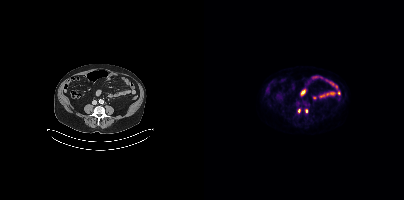
Coordinates are pixels of the whole 404×200 image, on the PET (right) panel. Small PSMA-avid foci (2 to 4 PET voxels across) near (center x, center y): (299, 110) / (306, 110).